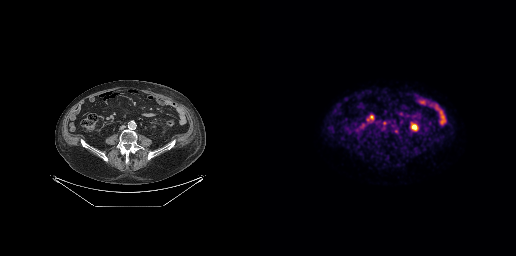
{"modality":"PSMA PET/CT","view":"axial","tracer":"18F-PSMA","image_size":[516,256],"boxes_on":"pet_panel","coord_format":"x0,y0,x1,y1","lesion_bboxes":[[382,121,387,127]],"small_foci_centers":[[396,131]]}